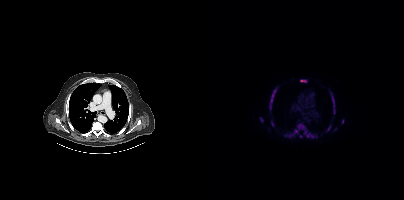
Coordinates are pixels of the whole 404×200 image, on the PET (right) panel. PSMA-avid tumor lesion bounding boxes (partial; 2 more foci not listed):
| # | x0 | y0 | x1 | y1 |
|---|---|---|---|---|
| 1 | 284 | 123 | 306 | 137 |
| 2 | 269 | 90 | 276 | 110 |
| 3 | 330 | 92 | 335 | 113 |
| 4 | 300 | 80 | 306 | 82 |
| 5 | 260 | 117 | 263 | 122 |
| 6 | 327 | 126 | 330 | 130 |
Small PSMA-avid foci (2 to 4 PET voxels across) near (center x, center y): (300, 136); (342, 121); (308, 135); (313, 135).
Two-panel axial: CT | PSMA PET, [18F]PSMA-1007 tracer. Acquired on Siemens Biograph mCT Flow 20. PET matrix 200×200, 4.1 mm in-plane voxel size.